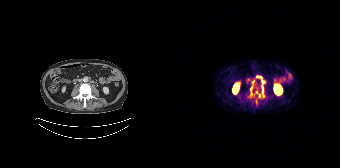
Coordinates are pixels of the whole 340×168 image, on the PET (right) panel. (showing 4 of 6 foci) PSMA-avid tumor lesion bounding boxes (x0, y0)-(x1, y1): (249, 87)-(255, 98) | (258, 91)-(264, 97) | (260, 77)-(264, 83). Small PSMA-avid focus (2 to 4 PET voxels across) near (center x, center y): (262, 86).